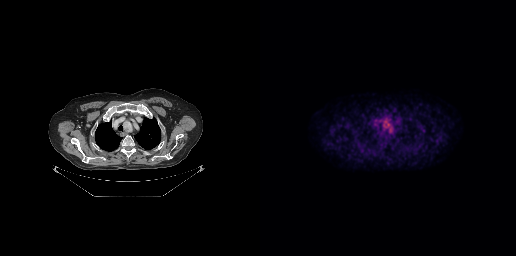
Coordinates are pixels of the whole 516×256 image, on the PET (right) panel. PSMA-avid tumor lesion bounding boxes:
| # | x0 | y0 | x1 | y1 |
|---|---|---|---|---|
| 1 | 380 | 117 | 393 | 132 |
Paired axial CT (left) and PSMA PET (right), 18F-PSMA tracer. Acquired on GE Discovery 690.